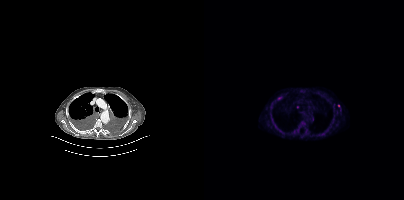
Findings: Coordinates are pixels of the whole 404×200 image, on the PET (right) panel. (showing 6 of 7 foci) Small PSMA-avid foci (2 to 4 PET voxels across) near (center x, center y): (279, 98), (297, 107), (275, 126), (338, 105), (280, 130), (322, 133).
- Two-panel axial: CT | PSMA PET, 18F-PSMA tracer
- acquired on Siemens Biograph mCT Flow 20
- PET matrix 200×200, 4.1 mm in-plane voxel size